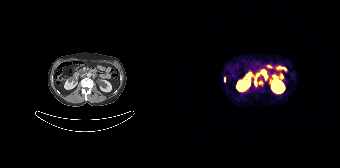
Coordinates are pixels of the whole 340×168 image, on the PET (right) panel. Small PSMA-avid foci (2 to 4 PET voxels across) near (center x, center y): (260, 82); (224, 79); (255, 83).